Technique: Two-panel axial: CT | PSMA PET, [18F]PSMA-1007 tracer. acquired on Siemens Biograph mCT Flow 20. slice position z = -1002 mm.
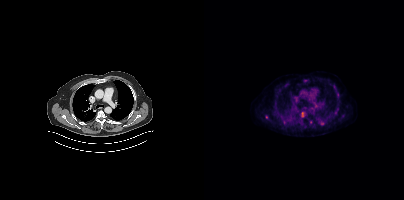
Findings: Coordinates are pixels of the whole 404×200 image, on the PET (right) panel. PSMA-avid tumor lesion bounding box (x0, y0)-(x1, y1): (301, 111)-(305, 117). Small PSMA-avid foci (2 to 4 PET voxels across) near (center x, center y): (311, 122); (266, 117); (323, 123); (337, 109).